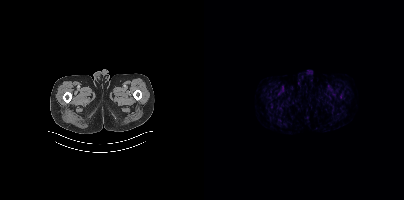
Only PSMA-avid lesion pieces thinner than 2 PET voxels on this slice (not listed).